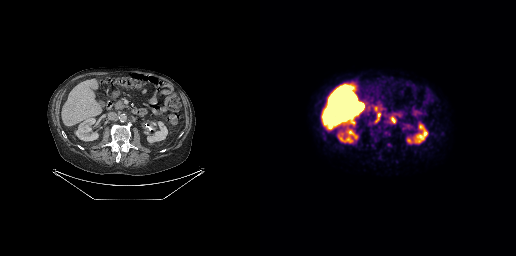
Coordinates are pixels of the whole 516×256 image, on the PET (right) panel. PSMA-avid tumor lesion bounding box (x0, y0)-(x1, y1): (389, 116)-(396, 123).